Two-panel axial: CT | PSMA PET, [18F]PSMA-1007 tracer.
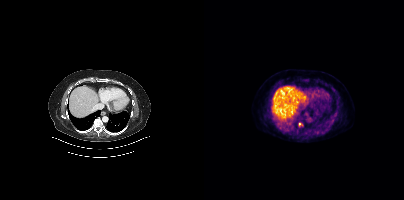
Coordinates are pixels of the whole 404×200 image, on the PET (right) panel. Small PSMA-avid focus (2 to 4 PET voxels across) near (center x, center y): (299, 123).